Technique: Two-panel axial: CT | PSMA PET, 18F tracer. acquired on Siemens Biograph mCT Flow 20. slice position z = -634 mm. PET matrix 200×200, 4.1 mm in-plane voxel size.
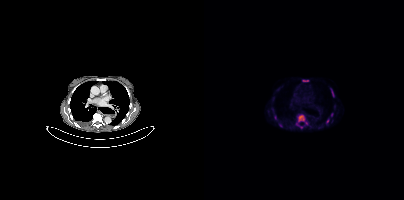
Findings: Coordinates are pixels of the whole 404×200 image, on the PET (right) panel. (showing 6 of 8 foci) PSMA-avid tumor lesion bounding boxes (x0, y0)-(x1, y1): (298, 115)-(304, 121) / (331, 89)-(334, 96) / (303, 80)-(308, 81). Small PSMA-avid foci (2 to 4 PET voxels across) near (center x, center y): (327, 120) / (331, 114) / (306, 123).